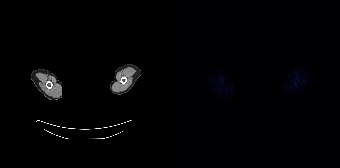
Negative for PSMA-avid disease on this slice.
A rectangular block over the head has been blanked out for de-identification.